Technique: Two-panel axial: CT | PSMA PET, 18F tracer. acquired on Siemens Biograph mCT Flow 20. slice 216 of 423. PET matrix 200×200, 4.1 mm in-plane voxel size.
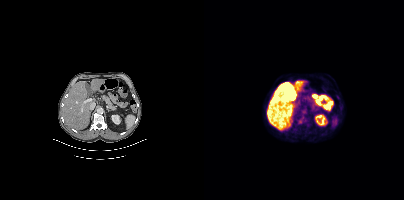
Findings: Coordinates are pixels of the whole 404×200 image, on the PET (right) panel. Small PSMA-avid focus (2 to 4 PET voxels across) near (center x, center y): (300, 120).